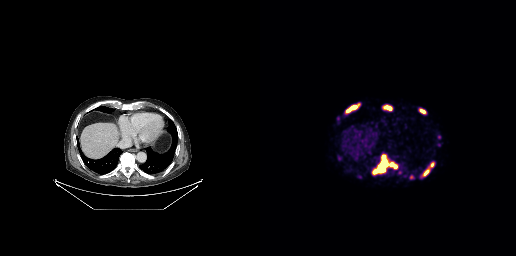
Coordinates are pixels of the whole 516×256 image, on the PET (right) panel. (showing 12 of 13 foci) PSMA-avid tumor lesion bounding boxes (x0,y0,x1,y1): [351,104,359,109] [384,105,391,110] [372,168,378,174] [391,163,397,168] [379,166,385,172] [423,169,429,175] [382,162,387,166] [420,109,425,113] [345,109,348,113]. Small PSMA-avid foci (2 to 4 PET voxels across) near (center x, center y): (382, 155) (432, 164) (411, 177).